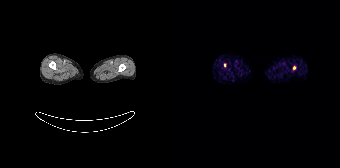
Coordinates are pixels of the whole 340×168 image, on the PET (right) panel. Small PSMA-avid foci (2 to 4 PET voxels across) near (center x, center y): (294, 67); (224, 65).